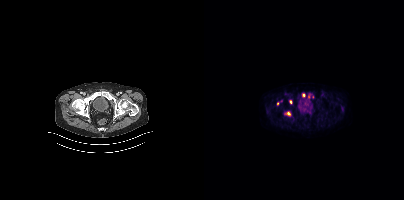
modality: PSMA PET/CT | tracer: 18F-PSMA | view: axial
Coordinates are pixels of the whole 404×200 image, on the PET (right) panel. PSMA-avid tumor lesion bounding boxes (x0, y0)-(x1, y1): (287, 111)-(290, 115) | (308, 94)-(310, 98). Small PSMA-avid foci (2 to 4 PET voxels across) near (center x, center y): (303, 95) | (312, 97) | (277, 103) | (290, 102).